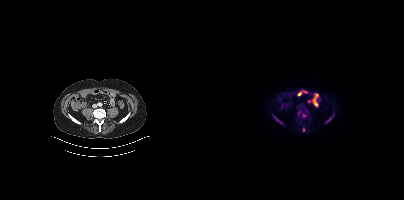
Coordinates are pixels of the whole 404×200 image, on the PET (right) panel. PSMA-avid tumor lesion bounding boxes (x0, y0)-(x1, y1): (276, 119)-(282, 124); (302, 114)-(306, 117); (326, 118)-(331, 122). Small PSMA-avid foci (2 to 4 PET voxels across) near (center x, center y): (299, 112); (303, 129).
modality: PSMA PET/CT | tracer: [18F]PSMA-1007 | view: axial